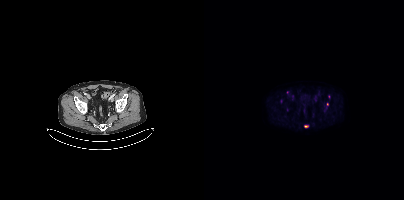
Coordinates are pixels of the whole 404×200 image, on the PET (right) panel. (showing 3 of 4 foci) Small PSMA-avid foci (2 to 4 PET voxels across) near (center x, center y): (281, 101); (327, 104); (287, 92).